- Two-panel axial: CT | PSMA PET, 18F tracer
- acquired on Siemens Biograph mCT Flow 20
- PET matrix 200×200, 4.1 mm in-plane voxel size
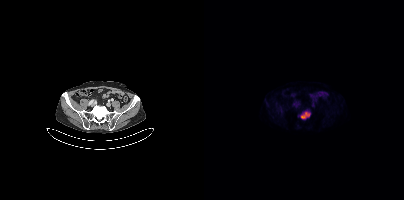
Findings: Coordinates are pixels of the whole 404×200 image, on the PET (right) panel. PSMA-avid tumor lesion bounding box (x0,y0,x1,y1): [300,111,310,119].